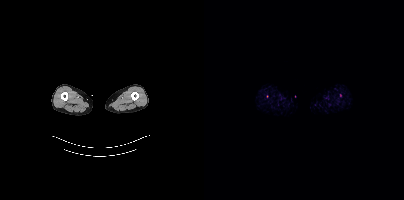
No PSMA-avid tumor lesions on this slice. Two-panel axial: CT | PSMA PET, 18F tracer. Acquired on Siemens Biograph mCT Flow 20.